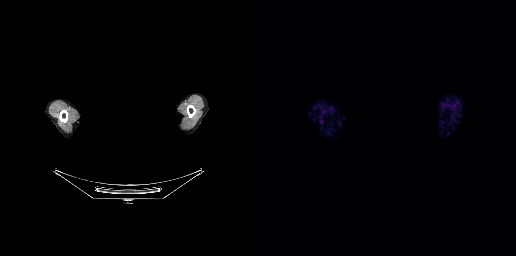
Paired axial CT (left) and PSMA PET (right), 68Ga tracer. Slice position z = -199 mm. A rectangular block over the head has been blanked out for de-identification. No tumor lesions annotated on this slice.